Technique: Left: CT. Right: PSMA PET, same axial level, [18F]PSMA-1007 tracer. acquired on Siemens Biograph mCT Flow 20.
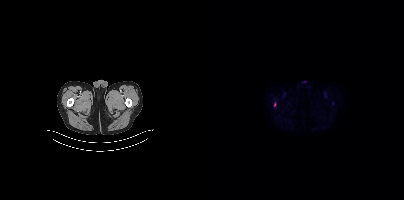
Findings: Only PSMA-avid lesion pieces thinner than 2 PET voxels on this slice (not listed).